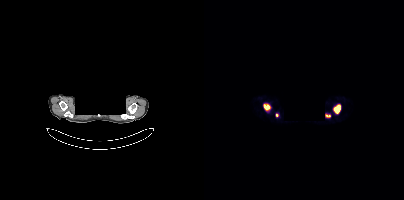
deidentification: face masked with black rectangle | modality: PSMA PET/CT | tracer: [68Ga]Ga-PSMA-11 | view: axial | PET matrix: 200×200
Coordinates are pixels of the whole 404×200 image, on the PET (right) panel. PSMA-avid tumor lesion bounding boxes (x1, y1, x2, y2): x1=333 y1=104 x2=340 y2=113; x1=264 y1=104 x2=270 y2=110; x1=325 y1=114 x2=330 y2=117. Small PSMA-avid focus (2 to 4 PET voxels across) near (center x, center y): (277, 115).